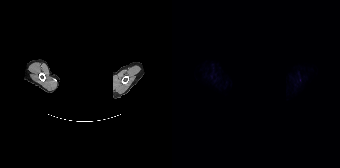
{"modality":"PSMA PET/CT","view":"axial","tracer":"18F-PSMA","image_size":[340,168],"boxes_on":"pet_panel","coord_format":"x0,y0,x1,y1","psma_avid_lesions":false,"de-identification":"head region blanked (face removed)"}